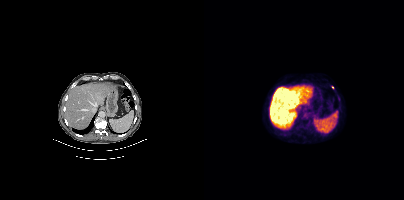
modality: PSMA PET/CT | tracer: 18F | view: axial
Coordinates are pixels of the whole 404×200 image, on the PET (right) panel. Small PSMA-avid focus (2 to 4 PET voxels across) near (center x, center y): (332, 87).